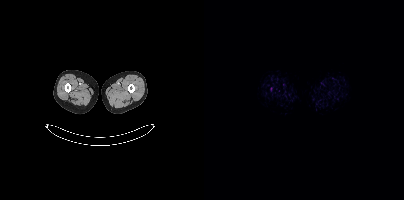
Paired axial CT (left) and PSMA PET (right), 18F tracer. Acquired on Siemens Biograph mCT Flow 20. PET matrix 200×200, 4.1 mm in-plane voxel size. No tumor lesions annotated on this slice.